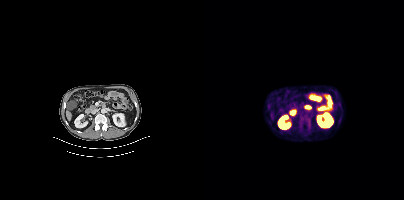
{"modality":"PSMA PET/CT","view":"axial","tracer":"18F-PSMA","image_size":[404,200],"boxes_on":"pet_panel","coord_format":"x0,y0,x1,y1","lesion_bboxes":[[298,115,311,127]]}